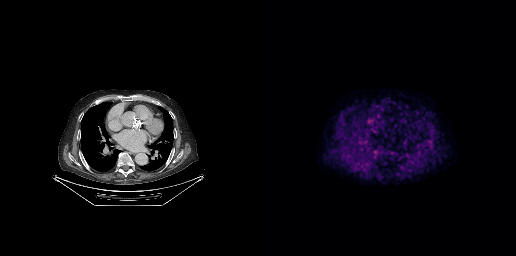
This slice has no annotated PSMA-avid lesion.